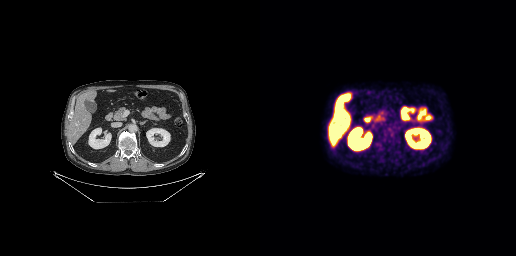
{"modality":"PSMA PET/CT","view":"axial","tracer":"18F-PSMA","image_size":[516,256],"boxes_on":"pet_panel","coord_format":"x0,y0,x1,y1","psma_avid_lesions":false}